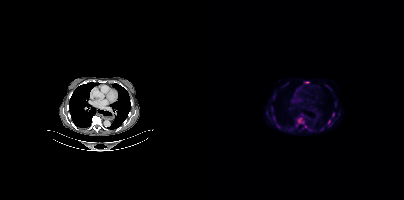
Findings: Coordinates are pixels of the whole 404×200 image, on the PET (right) panel. PSMA-avid tumor lesion bounding boxes (x0, y0)-(x1, y1): (298, 118)-(303, 123) | (305, 81)-(309, 83) | (273, 116)-(275, 120). Small PSMA-avid foci (2 to 4 PET voxels across) near (center x, center y): (329, 121) | (333, 114) | (305, 126) | (278, 126).
Technique: Paired axial CT (left) and PSMA PET (right), 18F-PSMA tracer. slice 240 of 375.